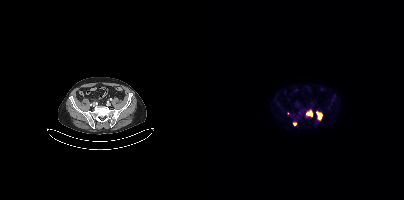
Paired axial CT (left) and PSMA PET (right), [18F]PSMA-1007 tracer. Acquired on Siemens Biograph mCT Flow 20. Coordinates are pixels of the whole 404×200 image, on the PET (right) panel. PSMA-avid tumor lesion bounding boxes (x0, y0)-(x1, y1): (317, 112)-(321, 120); (307, 110)-(312, 115). Small PSMA-avid focus (2 to 4 PET voxels across) near (center x, center y): (294, 124).